- Paired axial CT (left) and PSMA PET (right), 18F tracer
- acquired on Siemens Biograph mCT Flow 20
- PET matrix 200×200, 4.1 mm in-plane voxel size
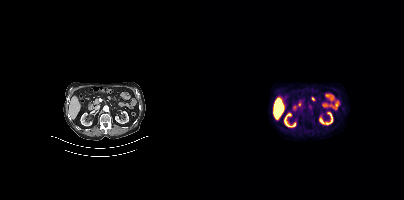
Findings: Negative for PSMA-avid disease on this slice.